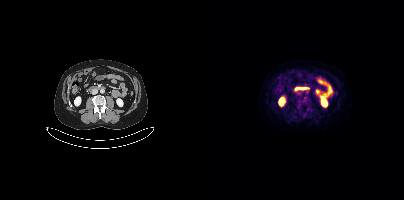
- Two-panel axial: CT | PSMA PET, [18F]PSMA-1007 tracer
- slice 166 of 417
- PET matrix 200×200, 4.1 mm in-plane voxel size
Findings: Negative for PSMA-avid disease on this slice.